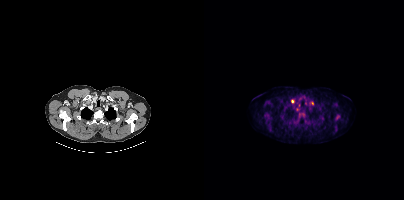
Two-panel axial: CT | PSMA PET, [18F]PSMA-1007 tracer. Acquired on Siemens Biograph mCT Flow 20. PET matrix 200×200, 4.1 mm in-plane voxel size. Coordinates are pixels of the whole 404×200 image, on the PET (right) panel. (showing 3 of 4 foci) Small PSMA-avid foci (2 to 4 PET voxels across) near (center x, center y): (311, 102) | (292, 101) | (299, 105).